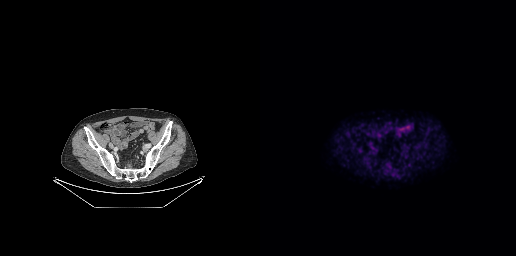
Negative for PSMA-avid disease on this slice. Paired axial CT (left) and PSMA PET (right), 18F-PSMA tracer. Acquired on GE Discovery 690.